Technique: Left: CT. Right: PSMA PET, same axial level, [18F]PSMA-1007 tracer. slice position z = -948 mm.
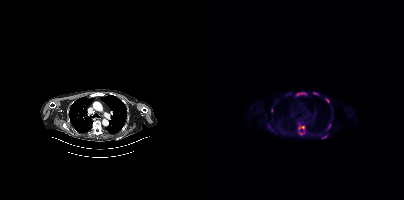
Findings: Coordinates are pixels of the whole 404×200 image, on the PET (right) panel. (showing 10 of 13 foci) PSMA-avid tumor lesion bounding boxes (x1, y1, x2, y2): x1=298 y1=126 x2=304 y2=129 | x1=321 y1=135 x2=327 y2=138 | x1=325 y1=98 x2=329 y2=103 | x1=327 y1=124 x2=330 y2=129 | x1=313 y1=92 x2=318 y2=94 | x1=271 y1=129 x2=275 y2=133 | x1=299 y1=132 x2=304 y2=134 | x1=301 y1=93 x2=305 y2=94 | x1=271 y1=108 x2=272 y2=112. Small PSMA-avid focus (2 to 4 PET voxels across) near (center x, center y): (298, 93).